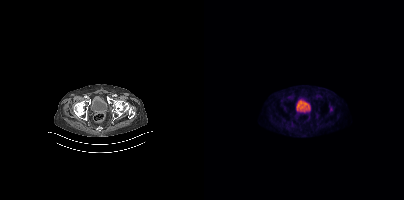
Negative for PSMA-avid disease on this slice.